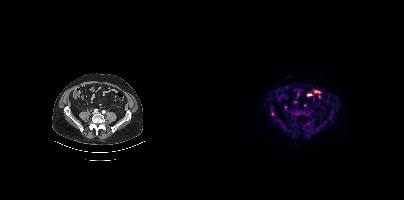
Findings: Coordinates are pixels of the whole 404×200 image, on the PET (right) panel. Small PSMA-avid focus (2 to 4 PET voxels across) near (center x, center y): (272, 114).
- Paired axial CT (left) and PSMA PET (right), 18F tracer
- acquired on Siemens Biograph mCT Flow 20
- slice 155 of 448
- PET matrix 200×200, 4.1 mm in-plane voxel size